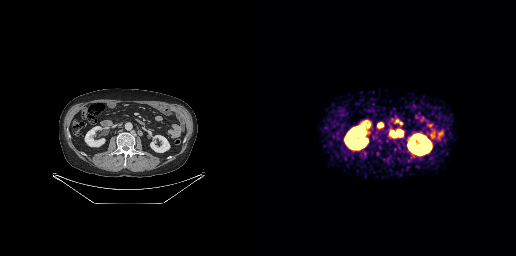
Left: CT. Right: PSMA PET, same axial level, [68Ga]Ga-PSMA-11 tracer. Acquired on GE Discovery 690. Slice position z = -681 mm. PET matrix 256×256, 2.7 mm in-plane voxel size.
Coordinates are pixels of the whole 516×256 image, on the PET (right) panel. PSMA-avid tumor lesion bounding boxes:
| # | x0 | y0 | x1 | y1 |
|---|---|---|---|---|
| 1 | 398 | 130 | 401 | 135 |
| 2 | 391 | 131 | 396 | 136 |
Small PSMA-avid focus (2 to 4 PET voxels across) near (center x, center y): (379, 125).